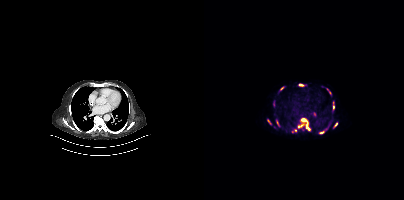
- Paired axial CT (left) and PSMA PET (right), [68Ga]Ga-PSMA-11 tracer
Findings: Coordinates are pixels of the whole 404×200 image, on the PET (right) panel. (showing 12 of 13 foci) PSMA-avid tumor lesion bounding boxes (x0,y0,x1,y1): [298,118,309,129], [276,119,280,126], [326,88,330,93], [299,84,303,85]. Small PSMA-avid foci (2 to 4 PET voxels across) near (center x, center y): (281, 88), (322, 132), (274, 101), (268, 121), (335, 124), (333, 102), (333, 107), (295, 130).